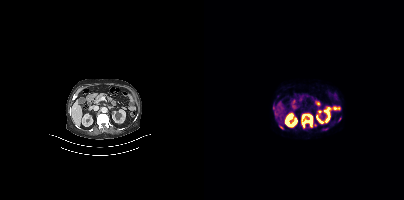
modality: PSMA PET/CT | tracer: [68Ga]Ga-PSMA-11 | view: axial
Coordinates are pixels of the whole 404×200 image, on the PET (right) panel. PSMA-avid tumor lesion bounding boxes (x1, y1, x2, y2): x1=301 y1=113 x2=316 y2=128 | x1=279 y1=125 x2=283 y2=129. Small PSMA-avid foci (2 to 4 PET voxels across) near (center x, center y): (274, 107) | (324, 129) | (339, 119).